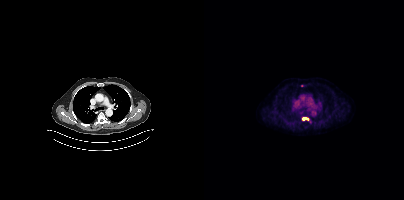
{"modality":"PSMA PET/CT","view":"axial","tracer":"18F-PSMA","image_size":[404,200],"boxes_on":"pet_panel","coord_format":"x0,y0,x1,y1","partial":true,"lesion_bboxes":[[302,117,308,120]]}